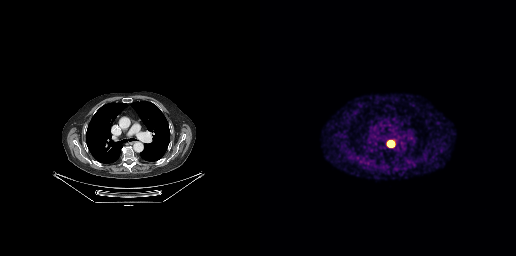
{"modality":"PSMA PET/CT","view":"axial","tracer":"[68Ga]Ga-PSMA-11","image_size":[516,256],"boxes_on":"pet_panel","coord_format":"x0,y0,x1,y1","lesion_bboxes":[[388,142,393,145]]}